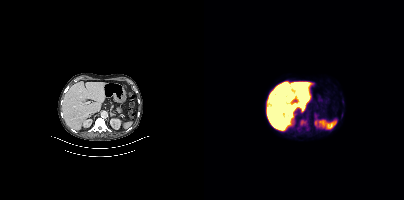
modality: PSMA PET/CT | tracer: [18F]PSMA-1007 | view: axial | PET matrix: 200×200
Coordinates are pixels of the whole 404×200 image, on the PET (right) panel. PSMA-avid tumor lesion bounding boxes (x1, y1, x2, y2): x1=299 y1=121 x2=308 y2=130 / x1=342 y1=100 x2=343 y2=104.